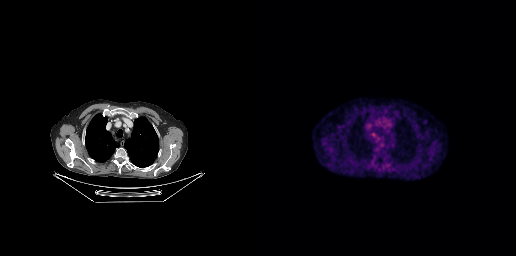
Two-panel axial: CT | PSMA PET, [18F]PSMA-1007 tracer. Acquired on GE Discovery 690. Coordinates are pixels of the whole 516×256 image, on the PET (right) panel. Small PSMA-avid focus (2 to 4 PET voxels across) near (center x, center y): (373, 134).